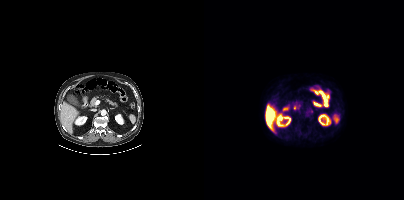
Negative for PSMA-avid disease on this slice. Two-panel axial: CT | PSMA PET, 18F-PSMA tracer. Acquired on Siemens Biograph mCT Flow 20. PET matrix 200×200, 4.1 mm in-plane voxel size.